Left: CT. Right: PSMA PET, same axial level, 18F-PSMA tracer. Slice 276 of 395.
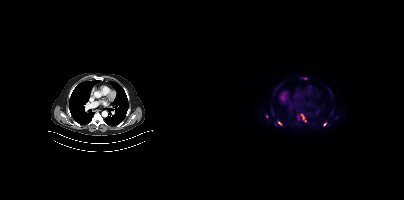
Coordinates are pixels of the whole 404×200 image, on the PET (right) panel. PSMA-avid tumor lesion bounding boxes (x1, y1, x2, y2): x1=301 y1=114 x2=306 y2=121; x1=278 y1=121 x2=281 y2=125. Small PSMA-avid foci (2 to 4 PET voxels across) near (center x, center y): (305, 78); (325, 124); (266, 116).